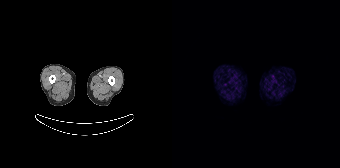
Two-panel axial: CT | PSMA PET, [68Ga]Ga-PSMA-11 tracer. Acquired on Siemens Biograph 64-4R TruePoint. Slice position z = -998 mm. PET matrix 168×168, 4.1 mm in-plane voxel size. This slice has no annotated PSMA-avid lesion.